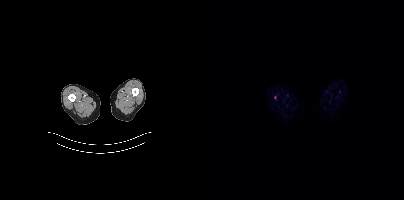
- Left: CT. Right: PSMA PET, same axial level, 18F tracer
- slice position z = -1626 mm
Findings: Only PSMA-avid lesion pieces thinner than 2 PET voxels on this slice (not listed).